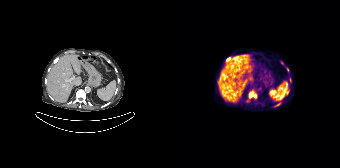
Findings: Coordinates are pixels of the whole 340×168 image, on the PET (right) panel. (showing 4 of 8 foci) PSMA-avid tumor lesion bounding boxes (x1, y1, x2, y2): x1=248 y1=90 x2=256 y2=98 | x1=274 y1=104 x2=279 y2=107. Small PSMA-avid foci (2 to 4 PET voxels across) near (center x, center y): (228, 59) | (287, 69).
Technique: Two-panel axial: CT | PSMA PET, 68Ga tracer. acquired on Siemens Biograph 64-4R TruePoint. slice position z = -914 mm.